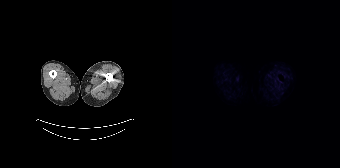
Left: CT. Right: PSMA PET, same axial level, [18F]PSMA-1007 tracer. Acquired on Siemens Biograph 64-4R TruePoint. PET matrix 168×168, 4.1 mm in-plane voxel size. No PSMA-avid tumor lesions on this slice.